Two-panel axial: CT | PSMA PET, 18F-PSMA tracer. Acquired on Siemens Biograph mCT Flow 20. PET matrix 200×200, 4.1 mm in-plane voxel size.
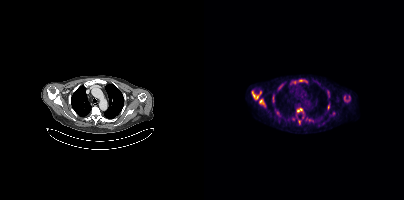
Coordinates are pixels of the whole 404×200 image, on the PET (right) panel. (showing 11 of 14 foci) PSMA-avid tumor lesion bounding boxes (x1, y1, x2, y2): x1=252 y1=91 x2=259 y2=99 / x1=297 y1=108 x2=303 y2=112 / x1=259 y1=99 x2=264 y2=104 / x1=299 y1=79 x2=306 y2=82 / x1=278 y1=84 x2=282 y2=88 / x1=272 y1=95 x2=274 y2=100 / x1=328 y1=104 x2=329 y2=109 / x1=344 y1=96 x2=345 y2=100 / x1=328 y1=91 x2=329 y2=95. Small PSMA-avid foci (2 to 4 PET voxels across) near (center x, center y): (299, 121) / (260, 92).